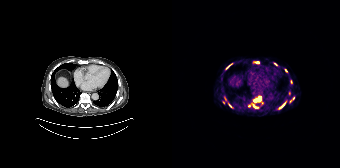
modality: PSMA PET/CT | tracer: 68Ga-PSMA | view: axial | PET matrix: 168×168
Coordinates are pixels of the whole 340×168 image, on the PET (right) panel. (showing 12 of 16 foci) PSMA-avid tumor lesion bounding box (x1, y1, x2, y2): x1=280 y1=103 x2=285 y2=108. Small PSMA-avid foci (2 to 4 PET voxels across) near (center x, center y): (285, 70); (275, 64); (259, 98); (230, 105); (255, 106); (291, 82); (293, 98); (290, 101); (227, 66); (262, 103); (258, 107).